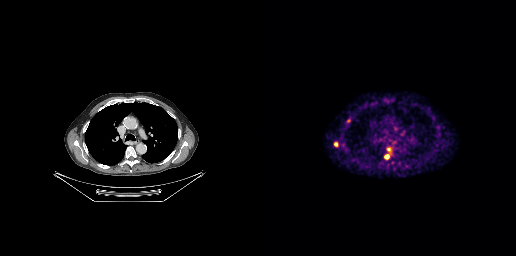
Coordinates are pixels of the whole 516×256 image, on the PET (right) panel. PSMA-avid tumor lesion bounding boxes (x0,y0,x1,y1): [387,148,391,153]; [346,118,350,123]; [334,142,337,146]. Small PSMA-avid foci (2 to 4 PET voxels across) near (center x, center y): (386, 156); (433, 118).
modality: PSMA PET/CT | tracer: [68Ga]Ga-PSMA-11 | view: axial | PET matrix: 256×256